- a rectangle over the head was blacked out to remove identifiable facial features
- Two-panel axial: CT | PSMA PET, [18F]PSMA-1007 tracer
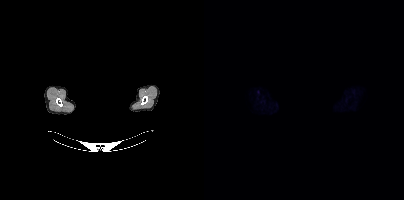
Findings: Negative for PSMA-avid disease on this slice.